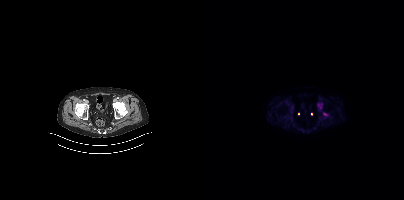
Only PSMA-avid lesion pieces thinner than 2 PET voxels on this slice (not listed).